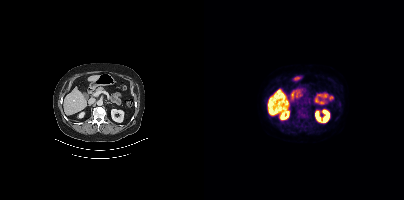
Findings: Coordinates are pixels of the whole 404×200 image, on the PET (right) panel. PSMA-avid tumor lesion bounding boxes (x0,y0,x1,y1): [296,108,307,116]; [300,124,305,128]. Small PSMA-avid focus (2 to 4 PET voxels across) near (center x, center y): (339, 103).
- Two-panel axial: CT | PSMA PET, [18F]PSMA-1007 tracer
- PET matrix 200×200, 4.1 mm in-plane voxel size